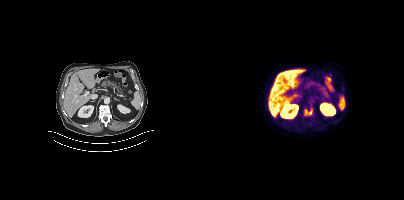
Paired axial CT (left) and PSMA PET (right), 18F tracer. Acquired on Siemens Biograph mCT Flow 20. PET matrix 200×200, 4.1 mm in-plane voxel size. Coordinates are pixels of the whole 404×200 image, on the PET (right) panel. PSMA-avid tumor lesion bounding box (x0,y0,x1,y1): [304,108,312,115].